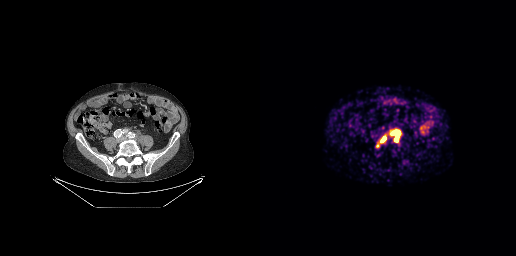
modality: PSMA PET/CT | tracer: [68Ga]Ga-PSMA-11 | view: axial | PET matrix: 256×256
Coordinates are pixels of the whole 516×256 image, on the PET (right) panel. PSMA-avid tumor lesion bounding boxes (x1, y1, x2, y2): x1=394 y1=129 x2=401 y2=142 | x1=381 y1=136 x2=386 y2=142. Small PSMA-avid foci (2 to 4 PET voxels across) near (center x, center y): (377, 145) | (390, 133).